Technique: Paired axial CT (left) and PSMA PET (right), 18F-PSMA tracer. PET matrix 200×200, 4.1 mm in-plane voxel size.
Note: De-identified by setting a box covering the face to black before release.
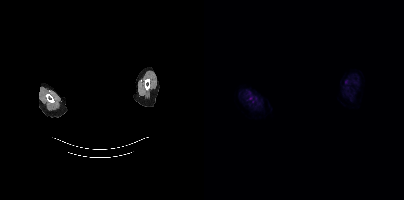
Findings: This slice has no annotated PSMA-avid lesion.